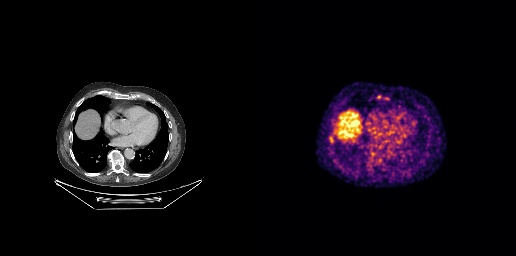
Coordinates are pixels of the whole 516×256 image, on the PET (right) panel. Small PSMA-avid focus (2 to 4 PET voxels across) near (center x, center y): (378, 96).